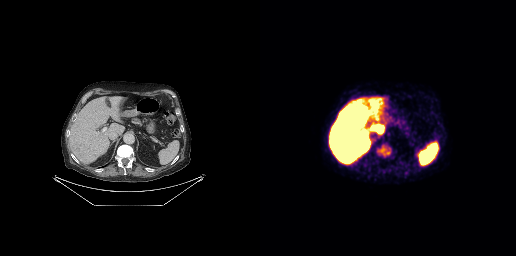
Coordinates are pixels of the whole 516×256 image, on the PET (right) panel. PSMA-avid tumor lesion bounding box (x0,y0,x1,y1): [377,145,391,157].